- Two-panel axial: CT | PSMA PET, 18F tracer
- acquired on Siemens Biograph mCT Flow 20
- slice position z = -370 mm
- the head region is masked for de-identification
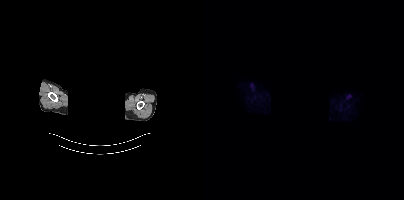
Findings: No tumor lesions annotated on this slice.